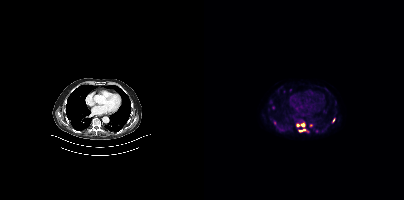
Technique: Left: CT. Right: PSMA PET, same axial level, 18F-PSMA tracer. acquired on Siemens Biograph mCT Flow 20.
Findings: Coordinates are pixels of the whole 404×200 image, on the PET (right) panel. PSMA-avid tumor lesion bounding box (x1, y1, x2, y2): x1=299 y1=129 x2=305 y2=131. Small PSMA-avid foci (2 to 4 PET voxels across) near (center x, center y): (302, 125) / (311, 125) / (298, 125) / (333, 120) / (290, 89).